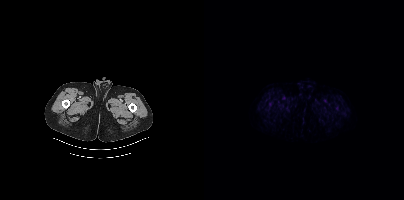
modality: PSMA PET/CT | tracer: 18F-PSMA | view: axial
This slice has no annotated PSMA-avid lesion.